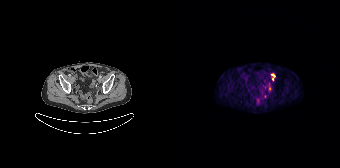
Technique: Two-panel axial: CT | PSMA PET, 68Ga-PSMA tracer. acquired on Siemens Biograph 64-4R TruePoint. slice 39 of 165.
Findings: Coordinates are pixels of the whole 340×168 image, on the PET (right) panel. (showing 1 of 2 foci) Small PSMA-avid focus (2 to 4 PET voxels across) near (center x, center y): (273, 75).